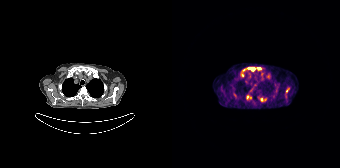
Left: CT. Right: PSMA PET, same axial level, [68Ga]Ga-PSMA-11 tracer. Coordinates are pixels of the whole 340×168 image, on the PET (right) panel. PSMA-avid tumor lesion bounding boxes (x0, y0)-(x1, y1): (240, 67)-(255, 77) | (258, 97)-(267, 101) | (286, 87)-(289, 93) | (233, 93)-(236, 97) | (247, 96)-(251, 98). Small PSMA-avid foci (2 to 4 PET voxels across) near (center x, center y): (258, 68) | (269, 74).